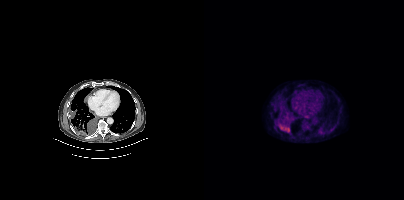
Findings: Coordinates are pixels of the whole 404×200 image, on the PET (right) panel. PSMA-avid tumor lesion bounding box (x0,y0,x1,y1): [277,120,290,132].
Technique: Left: CT. Right: PSMA PET, same axial level, 18F-PSMA tracer. PET matrix 200×200, 4.1 mm in-plane voxel size.